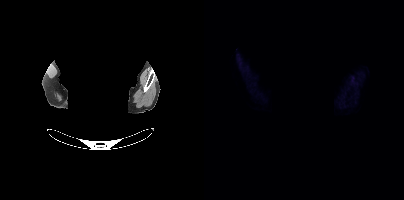
Technique: Paired axial CT (left) and PSMA PET (right), 18F tracer. slice position z = -311 mm. PET matrix 200×200, 4.1 mm in-plane voxel size.
Note: The face region was removed for patient privacy by blanking a rectangle over the head.
Findings: No tumor lesions annotated on this slice.